Left: CT. Right: PSMA PET, same axial level, 18F tracer. Slice position z = -980 mm.
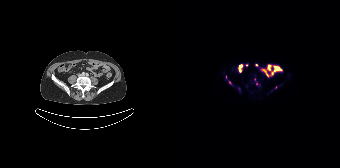
Coordinates are pixels of the whole 340×168 image, on the PET (right) panel. (showing 3 of 5 foci) Small PSMA-avid foci (2 to 4 PET voxels across) near (center x, center y): (275, 87); (256, 83); (254, 79).